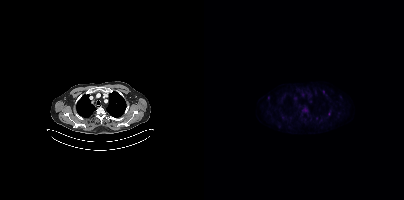
{"modality":"PSMA PET/CT","view":"axial","tracer":"18F","image_size":[404,200],"boxes_on":"pet_panel","coord_format":"x0,y0,x1,y1","partial":true,"lesion_bboxes":[],"small_foci_centers":[[268,97]]}